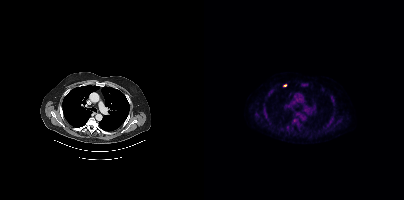
Coordinates are pixels of the whole 404×200 image, on the PET (right) panel. Small PSMA-avid foci (2 to 4 PET voxels across) near (center x, center y): (287, 127); (266, 119); (285, 85).